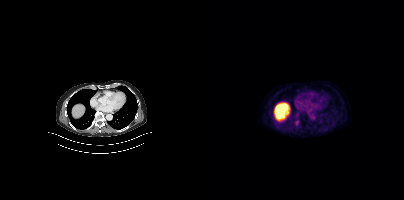
Coordinates are pixels of the whole 404×200 image, on the PET (right) panel. Small PSMA-avid focus (2 to 4 PET voxels across) near (center x, center y): (296, 122).